- Paired axial CT (left) and PSMA PET (right), [68Ga]Ga-PSMA-11 tracer
- slice 50 of 165
- PET matrix 168×168, 4.1 mm in-plane voxel size
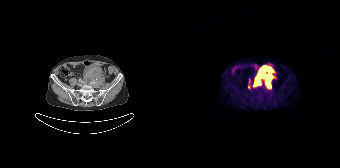
Findings: Coordinates are pixels of the whole 340×168 image, on the PET (right) panel. PSMA-avid tumor lesion bounding box (x0,y0,x1,y1): [255,65,272,87]. Small PSMA-avid foci (2 to 4 PET voxels across) near (center x, center y): (249, 80), (248, 87).